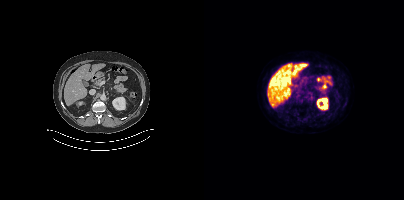
Technique: Two-panel axial: CT | PSMA PET, 18F-PSMA tracer. acquired on Siemens Biograph mCT Flow 20. PET matrix 200×200, 4.1 mm in-plane voxel size.
Findings: Coordinates are pixels of the whole 404×200 image, on the PET (right) panel. PSMA-avid tumor lesion bounding boxes (x1, y1, x2, y2): x1=309 y1=94 x2=314 y2=99; x1=298 y1=99 x2=302 y2=103.